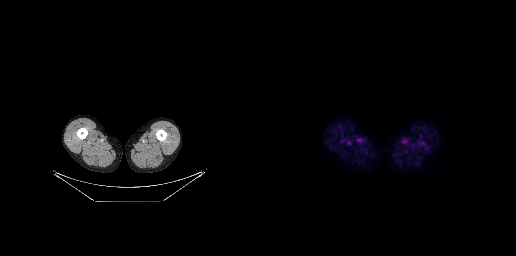
Negative for PSMA-avid disease on this slice.
modality: PSMA PET/CT | tracer: 18F | view: axial